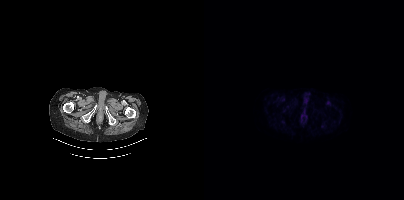
Negative for PSMA-avid disease on this slice.